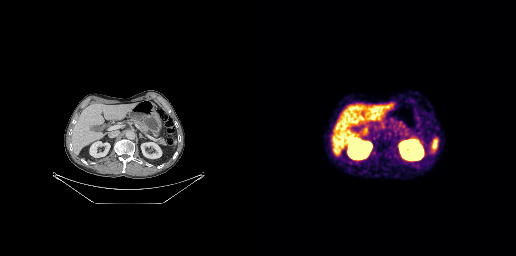
Paired axial CT (left) and PSMA PET (right), 68Ga-PSMA tracer. Slice 132 of 263. PET matrix 256×256, 2.7 mm in-plane voxel size. Only PSMA-avid lesion pieces thinner than 2 PET voxels on this slice (not listed).